Paired axial CT (left) and PSMA PET (right), [18F]PSMA-1007 tracer. Acquired on Siemens Biograph mCT Flow 20. PET matrix 200×200, 4.1 mm in-plane voxel size.
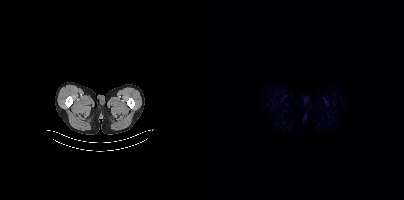
This slice has no annotated PSMA-avid lesion.